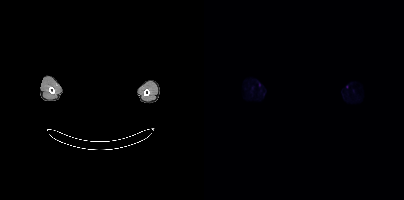
Findings: No tumor lesions annotated on this slice.
Technique: Left: CT. Right: PSMA PET, same axial level, [18F]PSMA-1007 tracer. slice 387 of 417.
Note: Face de-identified by blanking a block of the head.